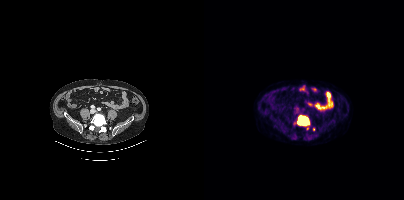
Findings: Coordinates are pixels of the whole 404×200 image, on the PET (right) panel. (showing 2 of 3 foci) PSMA-avid tumor lesion bounding box (x0, y0)-(x1, y1): (297, 115)-(309, 125). Small PSMA-avid focus (2 to 4 PET voxels across) near (center x, center y): (313, 129).
- Left: CT. Right: PSMA PET, same axial level, 18F tracer